- Two-panel axial: CT | PSMA PET, [68Ga]Ga-PSMA-11 tracer
- acquired on Siemens Biograph 64-4R TruePoint
- slice position z = -480 mm
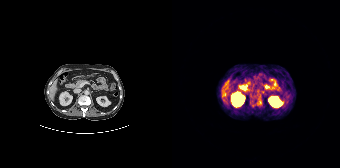
Findings: Coordinates are pixels of the whole 340×168 image, on the PET (right) panel. Small PSMA-avid focus (2 to 4 PET voxels across) near (center x, center y): (260, 102).